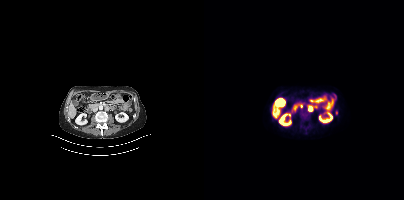
Coordinates are pixels of the whole 404×200 image, on the PET (right) panel. Small PSMA-avid focus (2 to 4 PET voxels across) near (center x, center y): (310, 108).